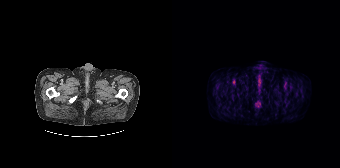
Two-panel axial: CT | PSMA PET, 18F tracer. Acquired on Siemens Biograph 64-4R TruePoint. Slice position z = -1332 mm. PET matrix 168×168, 4.1 mm in-plane voxel size. Negative for PSMA-avid disease on this slice.